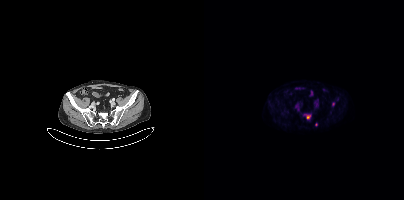
{"image_size":[404,200],"boxes_on":"pet_panel","coord_format":"x0,y0,x1,y1","lesion_bboxes":[[306,115,310,118]],"small_foci_centers":[[316,124],[333,104]],"modality":"PSMA PET/CT","view":"axial","tracer":"[18F]PSMA-1007"}